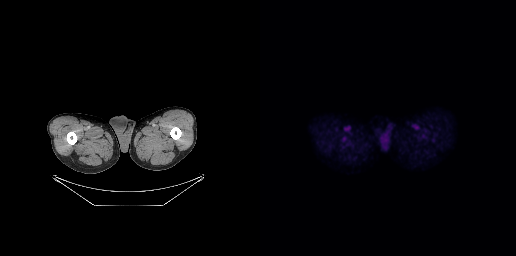
modality: PSMA PET/CT | tracer: 18F-PSMA | view: axial | PET matrix: 256×256
Negative for PSMA-avid disease on this slice.